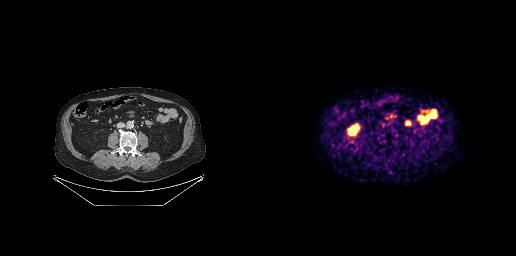
Findings: Negative for PSMA-avid disease on this slice.
- Left: CT. Right: PSMA PET, same axial level, 68Ga tracer
- PET matrix 256×256, 2.7 mm in-plane voxel size